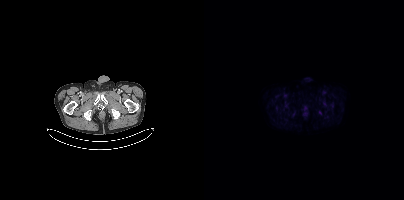
Coordinates are pixels of the whole 404×200 image, on the PET (right) panel. Small PSMA-avid focus (2 to 4 PET voxels across) near (center x, center y): (305, 113).